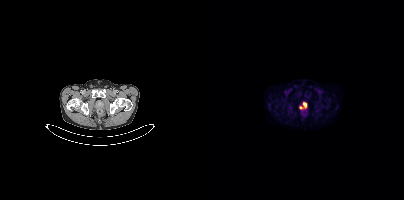
Coordinates are pixels of the whole 404×200 image, on the PET (right) panel. PSMA-avid tumor lesion bounding box (x0,y0,x1,y1): [299,102,307,109].